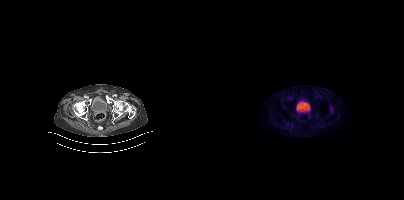
This slice has no annotated PSMA-avid lesion.